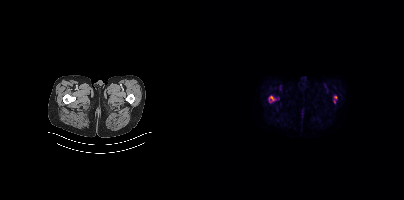
Coordinates are pixels of the whole 404×200 image, on the PET (right) panel. PSMA-avid tumor lesion bounding boxes (partial; 1 more focus not listed):
| # | x0 | y0 | x1 | y1 |
|---|---|---|---|---|
| 1 | 269 | 96 | 274 | 100 |
Small PSMA-avid focus (2 to 4 PET voxels across) near (center x, center y): (335, 97).
Two-panel axial: CT | PSMA PET, [18F]PSMA-1007 tracer. Slice position z = -1540 mm. PET matrix 200×200, 4.1 mm in-plane voxel size.